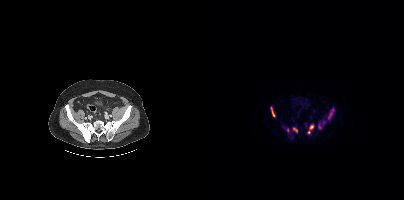
{"image_size":[404,200],"boxes_on":"pet_panel","coord_format":"x0,y0,x1,y1","partial":true,"lesion_bboxes":[[307,124,313,133],[328,108,334,118],[270,106,275,117],[293,127,297,132],[319,124,321,128]],"small_foci_centers":[[287,130]],"modality":"PSMA PET/CT","view":"axial","tracer":"18F"}